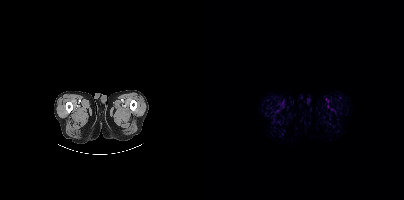
{"modality":"PSMA PET/CT","view":"axial","tracer":"[18F]PSMA-1007","image_size":[404,200],"boxes_on":"pet_panel","coord_format":"x0,y0,x1,y1","psma_avid_lesions":false}